Paired axial CT (left) and PSMA PET (right), [18F]PSMA-1007 tracer. Acquired on Siemens Biograph 64-4R TruePoint. Slice 137 of 165. PET matrix 168×168, 4.1 mm in-plane voxel size.
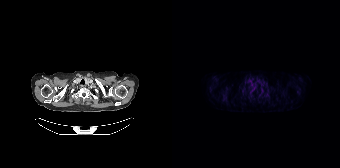
No PSMA-avid tumor lesions on this slice.